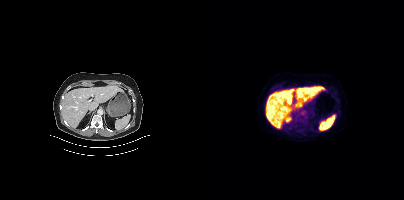
No tumor lesions annotated on this slice.